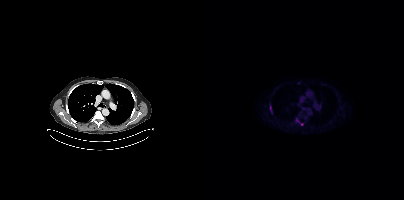
modality: PSMA PET/CT | tracer: 18F | view: axial
Coordinates are pixels of the whole 404×200 image, on the PET (right) panel. PSMA-avid tumor lesion bounding box (x0,y0,x1,y1): [270,105,271,111]. Small PSMA-avid foci (2 to 4 PET voxels across) near (center x, center y): (302, 124); (297, 120).